Technique: Left: CT. Right: PSMA PET, same axial level, 18F-PSMA tracer. acquired on Siemens Biograph mCT Flow 20. slice 372 of 435.
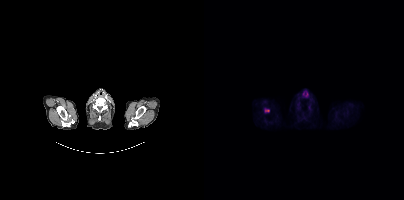
Findings: Coordinates are pixels of the whole 404×200 image, on the PET (right) panel. PSMA-avid tumor lesion bounding box (x0,y0,x1,y1): [265,109,269,111].